Technique: Left: CT. Right: PSMA PET, same axial level, 18F tracer. acquired on Siemens Biograph mCT Flow 20.
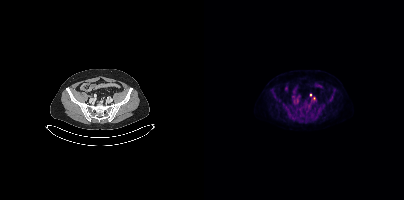
Findings: Coordinates are pixels of the whole 404×200 image, on the PET (right) panel. Small PSMA-avid foci (2 to 4 PET voxels across) near (center x, center y): (310, 95) / (314, 98).